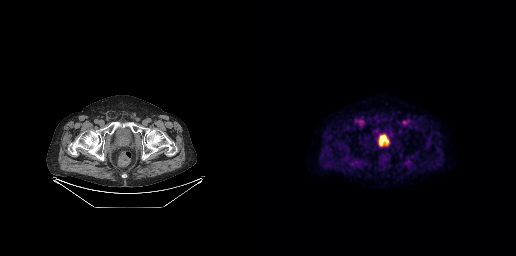
{"modality":"PSMA PET/CT","view":"axial","tracer":"18F","image_size":[516,256],"boxes_on":"pet_panel","coord_format":"x0,y0,x1,y1","lesion_bboxes":[[379,135,388,145]]}